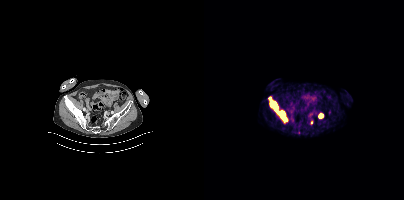
Coordinates are pixels of the whole 404×200 image, on the PET (right) panel. (showing 3 of 4 foci) PSMA-avid tumor lesion bounding boxes (x1, y1, x2, y2): x1=268 y1=96 x2=288 y2=122; x1=318 y1=113 x2=323 y2=118. Small PSMA-avid focus (2 to 4 PET voxels across) near (center x, center y): (311, 122).